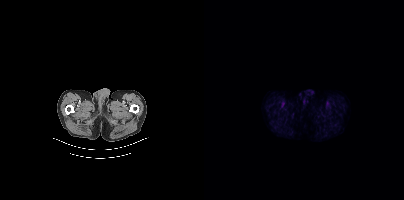
{"modality":"PSMA PET/CT","view":"axial","tracer":"18F","image_size":[404,200],"boxes_on":"pet_panel","coord_format":"x0,y0,x1,y1","psma_avid_lesions":false}